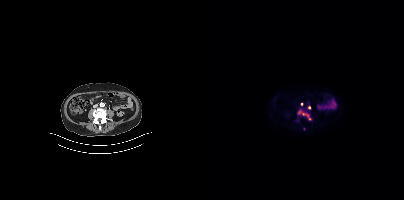
Coordinates are pixels of the whole 404×200 image, on the PET (right) panel. (showing 3 of 4 foci) Small PSMA-avid foci (2 to 4 PET voxels across) near (center x, center y): (309, 107); (309, 118); (301, 103). Paired axial CT (left) and PSMA PET (right), 18F-PSMA tracer. Acquired on Siemens Biograph mCT Flow 20. Slice 139 of 403. PET matrix 200×200, 4.1 mm in-plane voxel size.